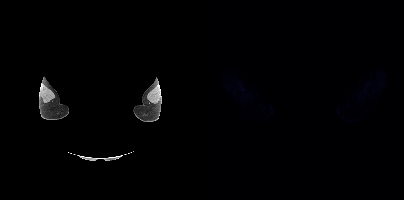
{"image_size":[404,200],"boxes_on":"pet_panel","coord_format":"x0,y0,x1,y1","psma_avid_lesions":false,"modality":"PSMA PET/CT","view":"axial","tracer":"18F","deidentification":"privacy mask over head"}